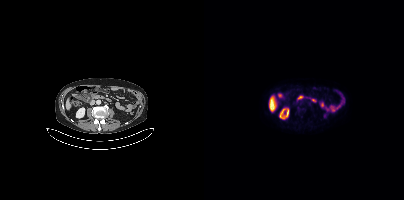
This slice has no annotated PSMA-avid lesion.